modality: PSMA PET/CT | tracer: 18F | view: axial
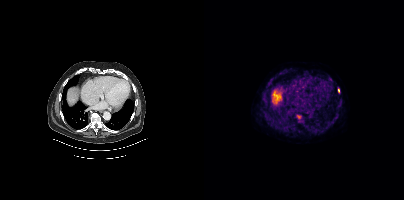
Coordinates are pixels of the whole 404×200 image, on the PET (right) panel. (showing 2 of 3 foci) PSMA-avid tumor lesion bounding boxes (x0, y0)-(x1, y1): (296, 115)-(301, 119) | (338, 88)-(339, 92).